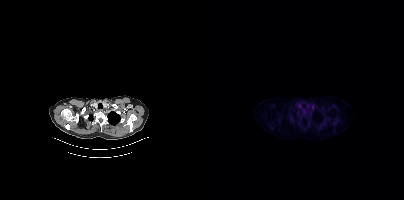
- Paired axial CT (left) and PSMA PET (right), [18F]PSMA-1007 tracer
- acquired on Siemens Biograph mCT Flow 20
Findings: No PSMA-avid tumor lesions on this slice.